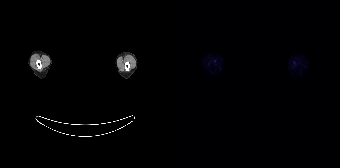
No PSMA-avid tumor lesions on this slice. The face region was removed for patient privacy by blanking a rectangle over the head. Paired axial CT (left) and PSMA PET (right), 18F-PSMA tracer. Acquired on Siemens Biograph 64-4R TruePoint. Slice 158 of 165. PET matrix 168×168, 4.1 mm in-plane voxel size.